Technique: Paired axial CT (left) and PSMA PET (right), [18F]PSMA-1007 tracer. slice 344 of 438. PET matrix 200×200, 4.1 mm in-plane voxel size.
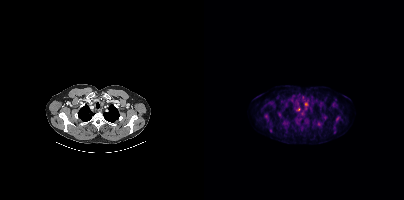
Findings: Coordinates are pixels of the whole 404×200 image, on the PET (right) panel. Small PSMA-avid foci (2 to 4 PET voxels across) near (center x, center y): (306, 104) / (298, 109).